Technique: Two-panel axial: CT | PSMA PET, 18F-PSMA tracer. slice position z = -563 mm. PET matrix 200×200, 4.1 mm in-plane voxel size.
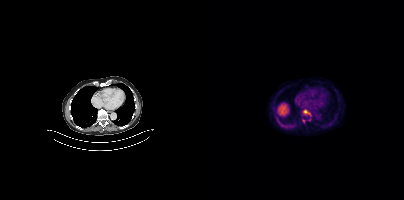
Findings: Coordinates are pixels of the whole 404×200 image, on the PET (right) panel. (showing 1 of 2 foci) PSMA-avid tumor lesion bounding box (x0,y0,x1,y1): [303,110,310,114].